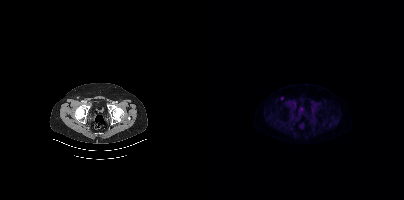
{"modality":"PSMA PET/CT","view":"axial","tracer":"[18F]PSMA-1007","image_size":[404,200],"boxes_on":"pet_panel","coord_format":"x0,y0,x1,y1","lesion_bboxes":[],"small_foci_centers":[[282,98]]}